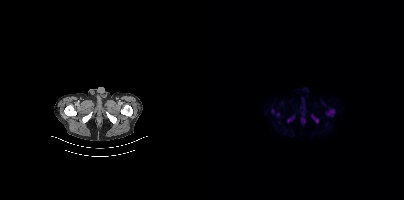
{"modality":"PSMA PET/CT","view":"axial","tracer":"[18F]PSMA-1007","image_size":[404,200],"boxes_on":"pet_panel","coord_format":"x0,y0,x1,y1","lesion_bboxes":[[326,109,334,116],[311,114,318,123],[287,116,294,122]],"small_foci_centers":[[278,114]]}